Two-panel axial: CT | PSMA PET, 18F-PSMA tracer. Acquired on Siemens Biograph mCT Flow 20. PET matrix 200×200, 4.1 mm in-plane voxel size.
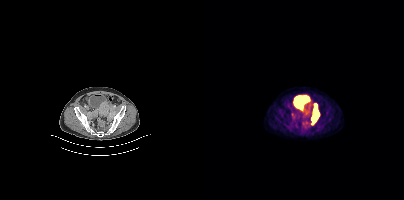
Coordinates are pixels of the whole 404×200 image, on the PET (right) panel. PSMA-avid tumor lesion bounding boxes:
| # | x0 | y0 | x1 | y1 |
|---|---|---|---|---|
| 1 | 311 | 103 | 319 | 124 |
| 2 | 304 | 109 | 311 | 115 |
| 3 | 292 | 114 | 294 | 118 |